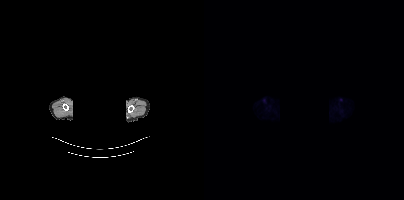
Findings: Negative for PSMA-avid disease on this slice.
Technique: Left: CT. Right: PSMA PET, same axial level, 18F tracer.
Note: Privacy masking over the head, with the pixels inside a rectangle set to black.